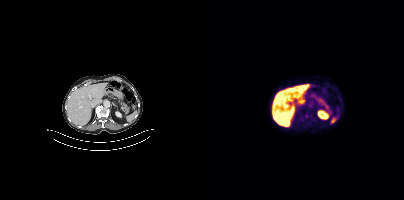
Findings: Negative for PSMA-avid disease on this slice.
- Left: CT. Right: PSMA PET, same axial level, [18F]PSMA-1007 tracer